modality: PSMA PET/CT | tracer: [18F]PSMA-1007 | view: axial
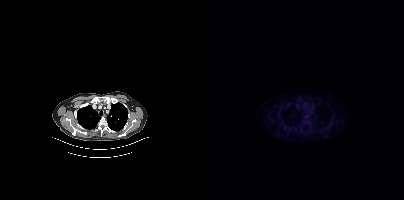
This slice has no annotated PSMA-avid lesion.